Technique: Two-panel axial: CT | PSMA PET, 18F tracer. slice 176 of 263. PET matrix 256×256, 2.7 mm in-plane voxel size.
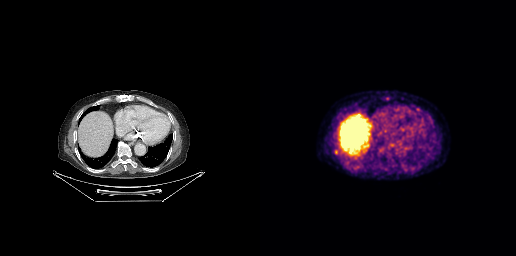
Findings: Coordinates are pixels of the whole 516×256 image, on the PET (right) panel. PSMA-avid tumor lesion bounding box (x1, y1, x2, y2): x1=334 y1=149 x2=338 y2=153.